- Two-panel axial: CT | PSMA PET, 68Ga tracer
- acquired on Siemens Biograph mCT Flow 20
- slice position z = -1167 mm
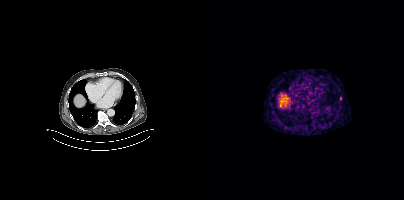
Findings: Coordinates are pixels of the whole 404×200 image, on the PET (right) panel. Small PSMA-avid focus (2 to 4 PET voxels across) near (center x, center y): (340, 98).